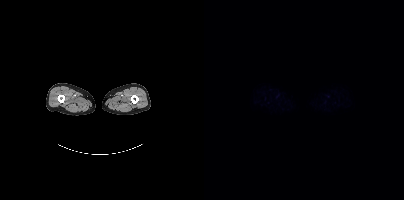
Technique: Paired axial CT (left) and PSMA PET (right), 18F-PSMA tracer. slice 43 of 508.
Findings: This slice has no annotated PSMA-avid lesion.